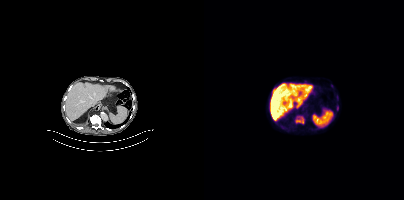
Coordinates are pixels of the whole 404×200 image, on the PET (right) panel. PSMA-avid tumor lesion bounding box (x1, y1, x2, y2): x1=296 y1=116 x2=303 y2=123. Small PSMA-avid foci (2 to 4 PET voxels across) near (center x, center y): (337, 108) | (305, 81).